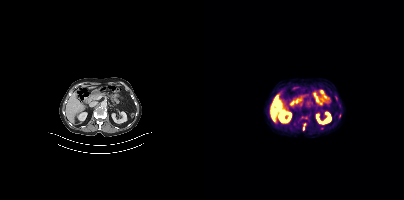
Left: CT. Right: PSMA PET, same axial level, [18F]PSMA-1007 tracer. PET matrix 200×200, 4.1 mm in-plane voxel size. Coordinates are pixels of the whole 404×200 image, on the PET (right) panel. PSMA-avid tumor lesion bounding box (x1, y1, x2, y2): x1=303 y1=123 x2=305 y2=130.